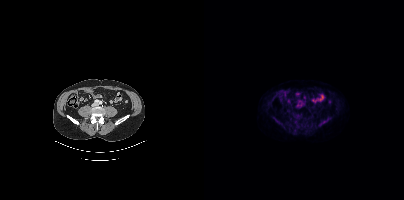
{"modality":"PSMA PET/CT","view":"axial","tracer":"18F-PSMA","image_size":[404,200],"boxes_on":"pet_panel","coord_format":"x0,y0,x1,y1","psma_avid_lesions":false}